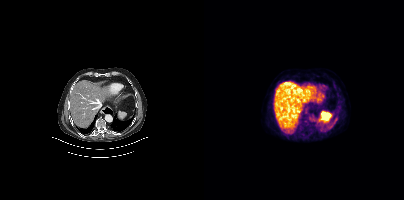
{"modality":"PSMA PET/CT","view":"axial","tracer":"18F-PSMA","image_size":[404,200],"boxes_on":"pet_panel","coord_format":"x0,y0,x1,y1","psma_avid_lesions":false}